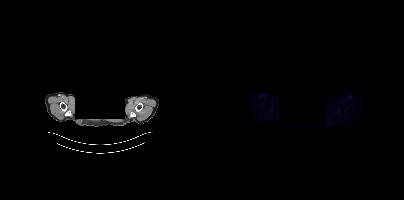
{"image_size":[404,200],"boxes_on":"pet_panel","coord_format":"x0,y0,x1,y1","psma_avid_lesions":false,"deidentification":"privacy mask over head","modality":"PSMA PET/CT","view":"axial","tracer":"18F"}